- Two-panel axial: CT | PSMA PET, 18F-PSMA tracer
- PET matrix 200×200, 4.1 mm in-plane voxel size
- a rectangle over the head was blacked out to remove identifiable facial features
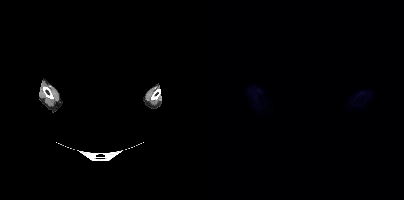
Findings: No PSMA-avid tumor lesions on this slice.